Left: CT. Right: PSMA PET, same axial level, 18F tracer. Acquired on Siemens Biograph mCT Flow 20. Slice position z = -1154 mm.
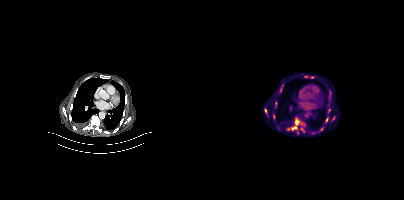
Coordinates are pixels of the whole 404×200 image, on the PET (right) panel. PSMA-avid tumor lesion bounding boxes:
| # | x0 | y0 | x1 | y1 |
|---|---|---|---|---|
| 1 | 291 | 119 | 301 | 130 |
| 2 | 264 | 108 | 268 | 116 |
| 3 | 328 | 95 | 331 | 100 |
| 4 | 279 | 85 | 283 | 92 |
| 5 | 273 | 114 | 275 | 118 |
| 6 | 326 | 117 | 328 | 122 |
| 7 | 275 | 103 | 276 | 107 |
Small PSMA-avid foci (2 to 4 PET voxels across) near (center x, center y): (287, 129); (333, 118); (300, 127).